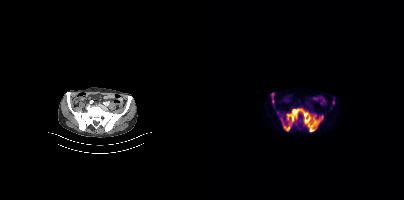
Coordinates are pixels of the whole 404×200 image, on the PET (right) panel. PSMA-avid tumor lesion bounding boxes (x0,y0,x1,y1): [283,108,323,131]; [271,93,274,102]. Small PSMA-avid foci (2 to 4 PET voxels across) near (center x, center y): (333, 102); (277, 112); (281, 119).
modality: PSMA PET/CT | tracer: 18F | view: axial | PET matrix: 200×200